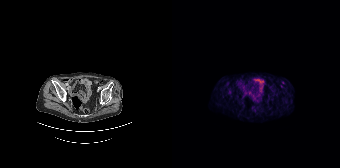
Findings: No PSMA-avid tumor lesions on this slice.
- Two-panel axial: CT | PSMA PET, [68Ga]Ga-PSMA-11 tracer